- Two-panel axial: CT | PSMA PET, [68Ga]Ga-PSMA-11 tracer
- acquired on GE Discovery 690
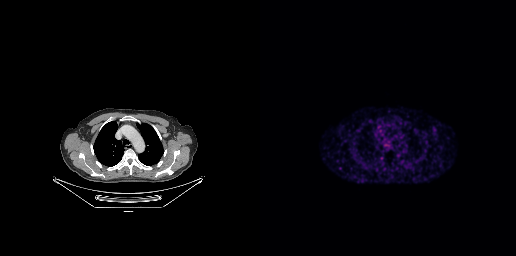
Findings: Negative for PSMA-avid disease on this slice.